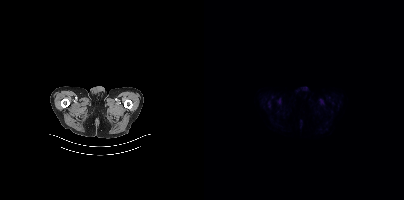
Negative for PSMA-avid disease on this slice.